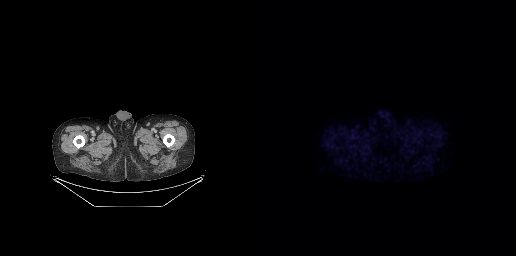
{"modality":"PSMA PET/CT","view":"axial","tracer":"[18F]PSMA-1007","image_size":[516,256],"boxes_on":"pet_panel","coord_format":"x0,y0,x1,y1","psma_avid_lesions":false}